Two-panel axial: CT | PSMA PET, 18F tracer. Slice position z = -1187 mm.
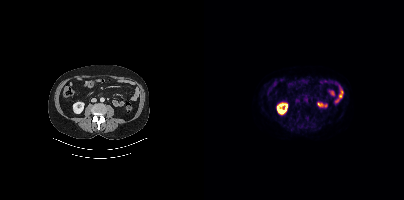
Coordinates are pixels of the whole 404×200 image, on the PET (right) panel. (showing 1 of 2 foci) Small PSMA-avid focus (2 to 4 PET voxels across) near (center x, center y): (307, 118).